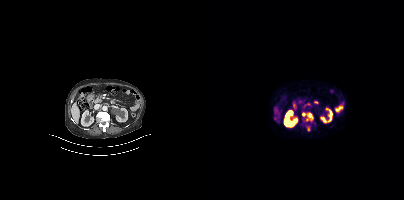
Paired axial CT (left) and PSMA PET (right), 68Ga tracer. Coordinates are pixels of the whole 404×200 image, on the PET (right) panel. (showing 4 of 5 foci) PSMA-avid tumor lesion bounding boxes (x0,y0,x1,y1): [302,113,313,121] [303,103,310,107] [307,126,309,130]. Small PSMA-avid focus (2 to 4 PET voxels across) near (center x, center y): (275, 118).